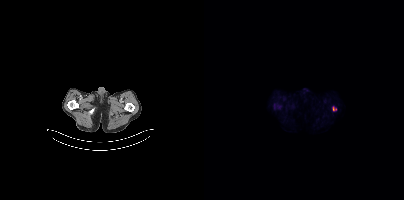
Paired axial CT (left) and PSMA PET (right), 18F-PSMA tracer. Acquired on Siemens Biograph mCT Flow 20. Slice position z = -72 mm. Only PSMA-avid lesion pieces thinner than 2 PET voxels on this slice (not listed).